Left: CT. Right: PSMA PET, same axial level, [18F]PSMA-1007 tracer. PET matrix 200×200, 4.1 mm in-plane voxel size.
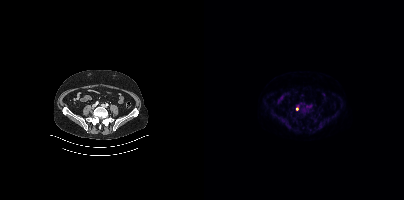
Coordinates are pixels of the whole 404×200 image, on the PET (right) panel. Small PSMA-avid foci (2 to 4 PET voxels across) near (center x, center y): (297, 109) / (297, 105).